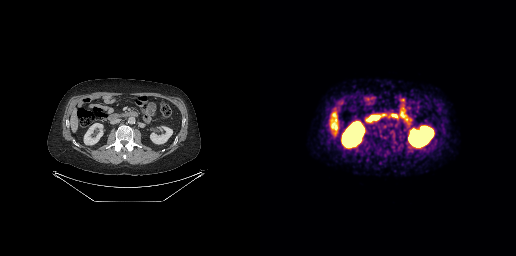
Technique: Paired axial CT (left) and PSMA PET (right), 68Ga-PSMA tracer. PET matrix 256×256, 2.7 mm in-plane voxel size.
Findings: Negative for PSMA-avid disease on this slice.